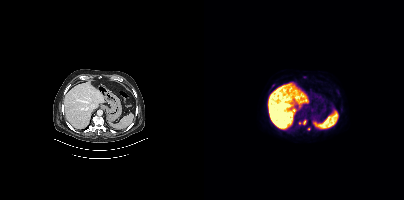
Findings: Coordinates are pixels of the whole 404×200 image, on the PET (right) panel. (showing 3 of 5 foci) PSMA-avid tumor lesion bounding box (x0,y0,x1,y1): [303,120,305,124]. Small PSMA-avid foci (2 to 4 PET voxels across) near (center x, center y): (304, 77); (308, 129).
Technique: Left: CT. Right: PSMA PET, same axial level, [18F]PSMA-1007 tracer. acquired on Siemens Biograph mCT Flow 20. PET matrix 200×200, 4.1 mm in-plane voxel size.